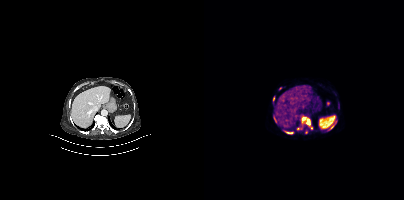
modality: PSMA PET/CT | tracer: 68Ga | view: axial | PET matrix: 200×200
Coordinates are pixels of the whole 404×200 image, on the PET (right) panel. (showing 8 of 9 foci) PSMA-avid tumor lesion bounding boxes (x0,y0,x1,y1): [301,116,312,129], [283,130,293,134], [273,115,277,123], [333,122,336,126], [273,97,274,103]. Small PSMA-avid foci (2 to 4 PET voxels across) near (center x, center y): (306, 131), (298, 128), (329, 128).